Technique: Paired axial CT (left) and PSMA PET (right), 18F tracer. slice 181 of 263. PET matrix 256×256, 2.7 mm in-plane voxel size.
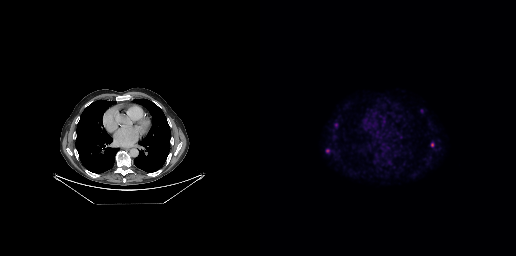
Findings: Coordinates are pixels of the whole 516×256 image, on the PET (right) panel. Small PSMA-avid foci (2 to 4 PET voxels across) near (center x, center y): (432, 144) | (336, 124) | (327, 150).